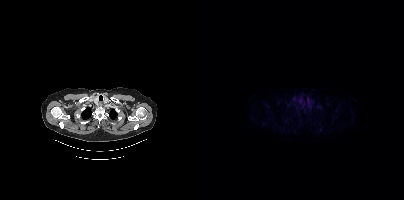
{"image_size":[404,200],"boxes_on":"pet_panel","coord_format":"x0,y0,x1,y1","psma_avid_lesions":false,"modality":"PSMA PET/CT","view":"axial","tracer":"18F-PSMA"}